Two-panel axial: CT | PSMA PET, [18F]PSMA-1007 tracer. Slice position z = -282 mm.
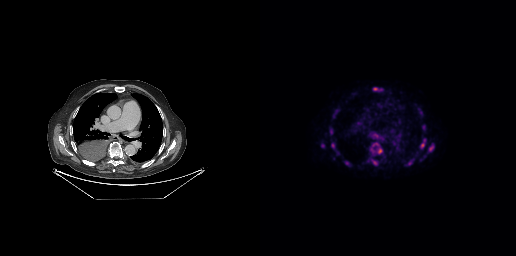
Coordinates are pixels of the whole 516×256 image, on the PET (right) panel. PSMA-avid tumor lesion bounding boxes:
| # | x0 | y0 | x1 | y1 |
|---|---|---|---|---|
| 1 | 346 | 161 | 349 | 165 |
| 2 | 378 | 149 | 381 | 153 |
Small PSMA-avid foci (2 to 4 PET voxels across) near (center x, center y): (332, 145); (422, 144); (331, 131); (375, 88); (322, 145); (430, 148); (374, 162).